Technique: Paired axial CT (left) and PSMA PET (right), [18F]PSMA-1007 tracer. acquired on Siemens Biograph mCT Flow 20. PET matrix 200×200, 4.1 mm in-plane voxel size.
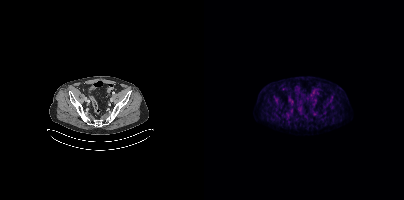
Findings: Only PSMA-avid lesion pieces thinner than 2 PET voxels on this slice (not listed).